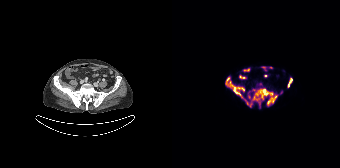
Findings: Coordinates are pixels of the whole 340×168 image, on the PET (right) panel. PSMA-avid tumor lesion bounding boxes (x0,y0,x1,y1): [225,77,277,107], [287,77,292,87]. Small PSMA-avid focus (2 to 4 PET voxels across) near (center x, center y): (281, 92).
Technique: Two-panel axial: CT | PSMA PET, 18F-PSMA tracer. acquired on Siemens Biograph 64-4R TruePoint. PET matrix 168×168, 4.1 mm in-plane voxel size.